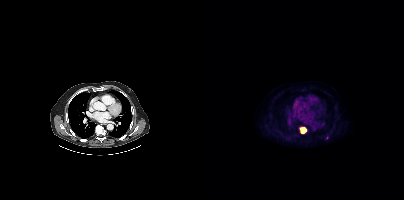
modality: PSMA PET/CT | tracer: 18F-PSMA | view: axial | PET matrix: 200×200
Coordinates are pixels of the whole 404×200 image, on the PET (right) panel. PSMA-avid tumor lesion bounding box (x0, y0)-(x1, y1): (300, 127)-(306, 133). Small PSMA-avid focus (2 to 4 PET voxels across) near (center x, center y): (327, 137).